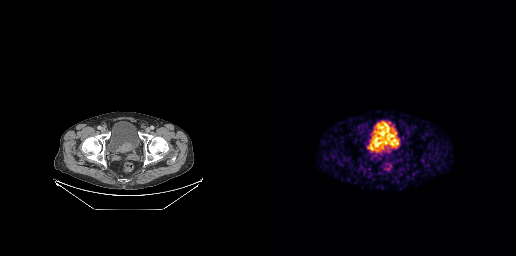
{"modality":"PSMA PET/CT","view":"axial","tracer":"[68Ga]Ga-PSMA-11","image_size":[516,256],"boxes_on":"pet_panel","coord_format":"x0,y0,x1,y1","lesion_bboxes":[[370,138,395,153]]}